modality: PSMA PET/CT | tracer: 18F-PSMA | view: axial | PET matrix: 200×200
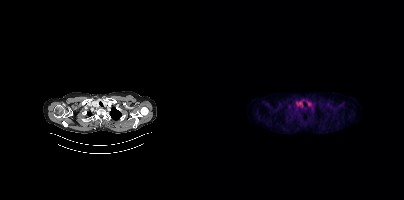
Negative for PSMA-avid disease on this slice.